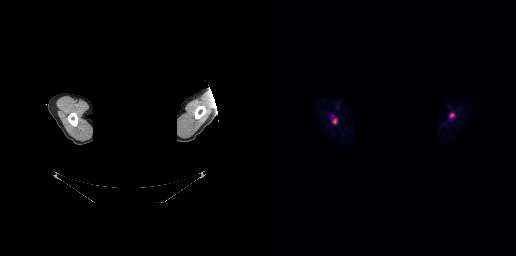
modality: PSMA PET/CT | tracer: 18F | view: axial | PET matrix: 256×256 | redaction: facial region redacted
Coordinates are pixels of the whole 516×256 image, on the PET (right) panel. PSMA-avid tumor lesion bounding boxes (x0,y0,x1,y1): [449,112,455,118]; [333,118,336,123].